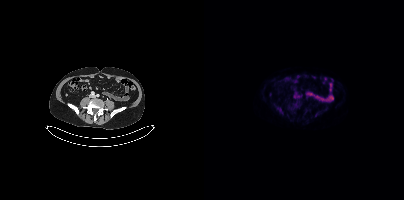
{"modality":"PSMA PET/CT","view":"axial","tracer":"18F-PSMA","image_size":[404,200],"boxes_on":"pet_panel","coord_format":"x0,y0,x1,y1","psma_avid_lesions":false}